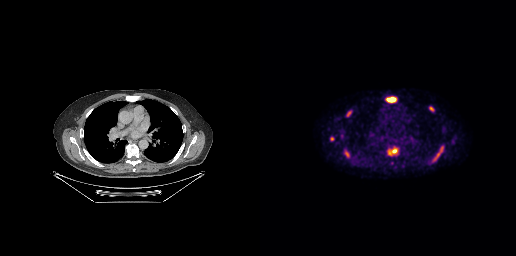
{"modality":"PSMA PET/CT","view":"axial","tracer":"[18F]PSMA-1007","image_size":[516,256],"boxes_on":"pet_panel","coord_format":"x0,y0,x1,y1","lesion_bboxes":[[386,96,396,102],[388,148,397,154],[433,149,442,161],[346,110,351,116],[429,107,434,111],[345,151,349,156]],"small_foci_centers":[[332,138]]}